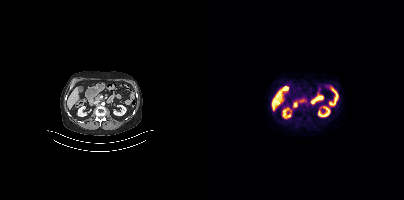
Findings: Negative for PSMA-avid disease on this slice.
Technique: Left: CT. Right: PSMA PET, same axial level, 18F tracer. slice 164 of 356. PET matrix 200×200, 4.1 mm in-plane voxel size.